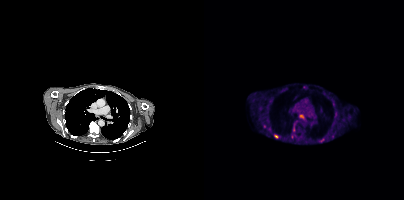
Coordinates are pixels of the whole 404×200 image, on the PET (right) panel. PSMA-avid tumor lesion bounding boxes (partial; 1 more focus not listed):
| # | x0 | y0 | x1 | y1 |
|---|---|---|---|---|
| 1 | 320 | 138 | 324 | 142 |
| 2 | 274 | 135 | 278 | 138 |
Small PSMA-avid focus (2 to 4 PET voxels across) near (center x, center y): (293, 129).
Paired axial CT (left) and PSMA PET (right), 18F-PSMA tracer. Slice position z = -1004 mm. PET matrix 200×200, 4.1 mm in-plane voxel size.